A rectangle over the head was blacked out to remove identifiable facial features. Paired axial CT (left) and PSMA PET (right), 18F-PSMA tracer. Acquired on Siemens Biograph mCT Flow 20.
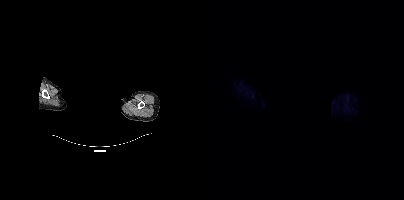
Negative for PSMA-avid disease on this slice.